Technique: Paired axial CT (left) and PSMA PET (right), 18F-PSMA tracer. acquired on Siemens Biograph mCT Flow 20. slice position z = -774 mm. PET matrix 200×200, 4.1 mm in-plane voxel size.
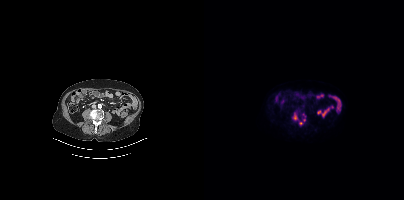
Findings: Coordinates are pixels of the whole 404×200 image, on the PET (right) panel. PSMA-avid tumor lesion bounding boxes (x0, y0)-(x1, y1): (292, 112)-(298, 120) | (299, 119)-(305, 125). Small PSMA-avid focus (2 to 4 PET voxels across) near (center x, center y): (304, 115).